Paired axial CT (left) and PSMA PET (right), 18F tracer. Slice position z = -727 mm. PET matrix 200×200, 4.1 mm in-plane voxel size.
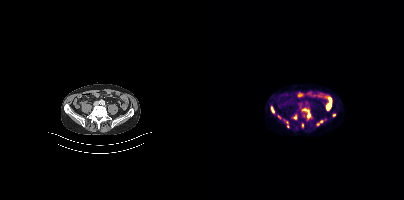
Coordinates are pixels of the whole 404×200 image, on the PET (right) panel. PSMA-avid tumor lesion bounding boxes (partial; 1 more focus not listed):
| # | x0 | y0 | x1 | y1 |
|---|---|---|---|---|
| 1 | 302 | 108 | 310 | 118 |
| 2 | 271 | 106 | 274 | 112 |
| 3 | 294 | 115 | 296 | 119 |
Small PSMA-avid foci (2 to 4 PET voxels across) near (center x, center y): (334, 115); (321, 121); (287, 122); (302, 125); (287, 126); (318, 124).